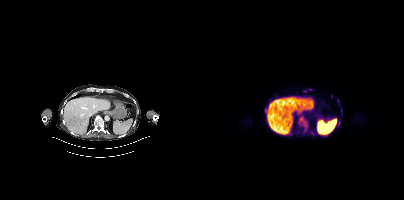
{"modality":"PSMA PET/CT","view":"axial","tracer":"[18F]PSMA-1007","image_size":[404,200],"boxes_on":"pet_panel","coord_format":"x0,y0,x1,y1","partial":true,"lesion_bboxes":[[298,116,308,132],[307,88,313,90],[341,109,342,114]],"small_foci_centers":[[338,124],[266,110],[304,91],[338,100],[312,133],[323,136],[331,96]]}